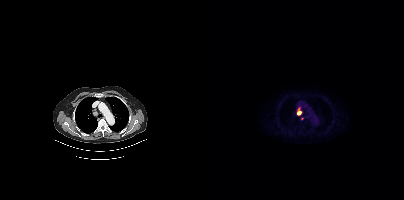
{"modality":"PSMA PET/CT","view":"axial","tracer":"18F-PSMA","image_size":[404,200],"boxes_on":"pet_panel","coord_format":"x0,y0,x1,y1","lesion_bboxes":[],"small_foci_centers":[[299,112],[302,118]]}